Technique: Two-panel axial: CT | PSMA PET, 18F tracer.
Note: The face region was removed for patient privacy by blanking a rectangle over the head.
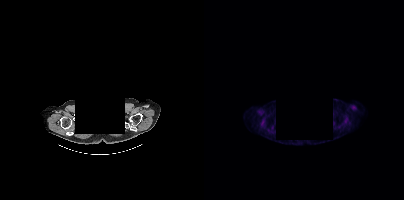
Findings: No PSMA-avid tumor lesions on this slice.